- Two-panel axial: CT | PSMA PET, 18F-PSMA tracer
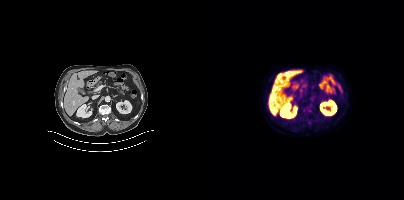
Findings: Negative for PSMA-avid disease on this slice.